modality: PSMA PET/CT | tracer: 68Ga | view: axial
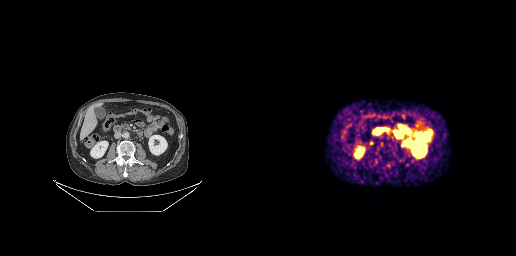
Coordinates are pixels of the whole 516×256 image, on the PET (right) panel. Small PSMA-avid focus (2 to 4 PET voxels across) near (center x, center y): (405, 141).